modality: PSMA PET/CT | tracer: 18F-PSMA | view: axial | PET matrix: 256×256
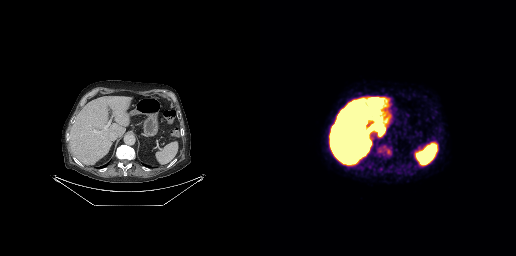
Coordinates are pixels of the whole 516×256 image, on the PET (right) panel. (showing 1 of 2 foci) PSMA-avid tumor lesion bounding box (x1, y1, x2, y2): x1=379 y1=149 x2=391 y2=154.